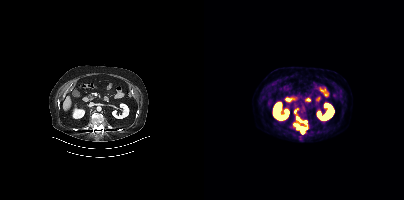
Paired axial CT (left) and PSMA PET (right), 18F-PSMA tracer.
Coordinates are pixels of the whole 404×200 image, on the PET (right) panel. PSMA-avid tumor lesion bounding boxes (partial; 1 more focus not listed):
| # | x0 | y0 | x1 | y1 |
|---|---|---|---|---|
| 1 | 294 | 123 | 306 | 133 |
Small PSMA-avid foci (2 to 4 PET voxels across) near (center x, center y): (298, 118); (305, 121).